- Two-panel axial: CT | PSMA PET, 18F tracer
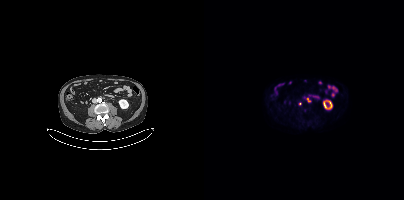
Findings: Coordinates are pixels of the whole 404×200 image, on the PET (right) panel. PSMA-avid tumor lesion bounding box (x0, y0)-(x1, y1): (306, 98)-(310, 102). Small PSMA-avid focus (2 to 4 PET voxels across) near (center x, center y): (299, 103).